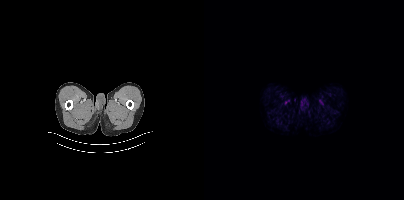
modality: PSMA PET/CT | tracer: [18F]PSMA-1007 | view: axial
Negative for PSMA-avid disease on this slice.